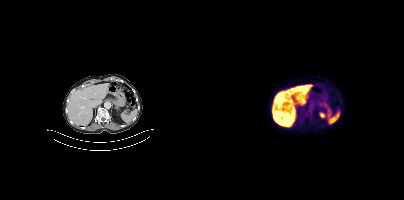
{"modality":"PSMA PET/CT","view":"axial","tracer":"[18F]PSMA-1007","image_size":[404,200],"boxes_on":"pet_panel","coord_format":"x0,y0,x1,y1","psma_avid_lesions":false}